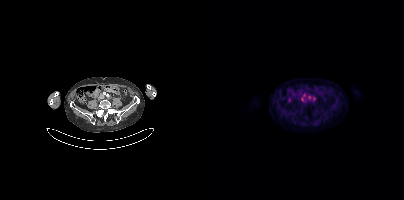
Coordinates are pixels of the whole 404×200 image, on the PET (right) panel. Small PSMA-avid foci (2 to 4 PET voxels across) near (center x, center y): (309, 97) / (302, 99) / (304, 95) / (314, 98).